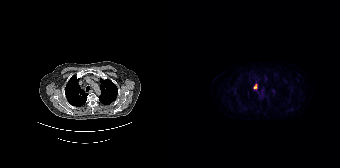
Coordinates are pixels of the whole 340×168 image, on the PET (right) panel. PSMA-avid tumor lesion bounding box (x0,y0,x1,y1): [253,83,257,89]. Two-panel axial: CT | PSMA PET, 18F-PSMA tracer.